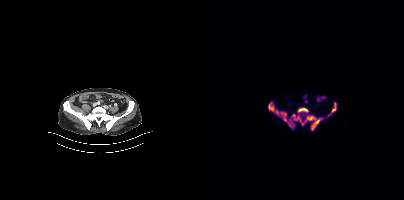
Coordinates are pixels of the whole 404×200 image, on the PET (right) panel. PSMA-avid tumor lesion bounding boxes (x1, y1, x2, y2): x1=268 y1=102 x2=322 y2=130 | x1=297 y1=107 x2=308 y2=112 | x1=328 y1=103 x2=336 y2=116. Paired axial CT (left) and PSMA PET (right), 18F-PSMA tracer. Acquired on Siemens Biograph mCT Flow 20. PET matrix 200×200, 4.1 mm in-plane voxel size.